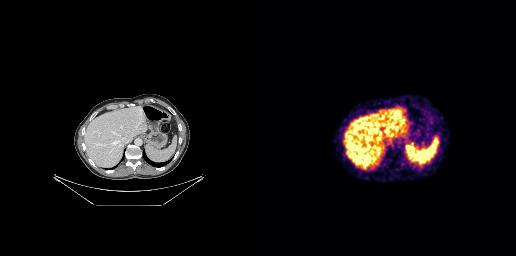
Two-panel axial: CT | PSMA PET, 68Ga-PSMA tracer. Slice 145 of 263. Coordinates are pixels of the whole 516×256 image, on the PET (right) panel. Small PSMA-avid focus (2 to 4 PET voxels across) near (center x, center y): (397, 169).